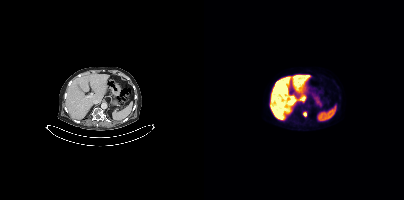
Coordinates are pixels of the whole 404×200 image, on the PET (right) panel. PSMA-avid tumor lesion bounding box (x1, y1, x2, y2): x1=303 y1=112 x2=306 y2=116.
modality: PSMA PET/CT | tracer: 18F | view: axial | PET matrix: 200×200